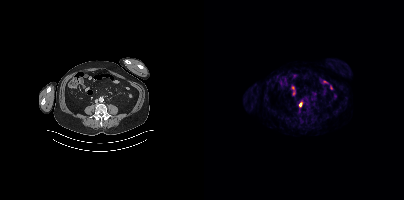
modality: PSMA PET/CT | tracer: [68Ga]Ga-PSMA-11 | view: axial
Coordinates are pixels of the whole 404×200 image, on the PET (right) panel. Small PSMA-avid focus (2 to 4 PET voxels across) near (center x, center y): (300, 104).